modality: PSMA PET/CT | tracer: 18F | view: axial
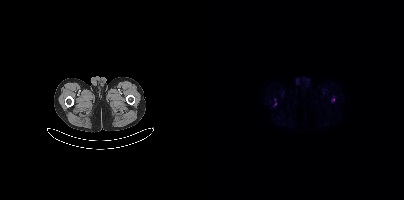
Only PSMA-avid lesion pieces thinner than 2 PET voxels on this slice (not listed).